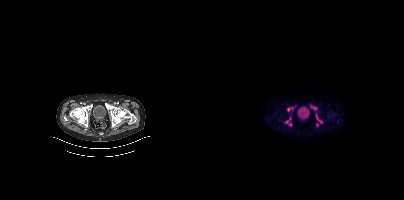
Coordinates are pixels of the whole 404×200 image, on the PET (right) panel. (showing 5 of 7 foci) PSMA-avid tumor lesion bounding boxes (x0,y0,x1,y1): [309,104,317,116] [284,120,292,126] [287,105,296,111] [316,118,322,126] [302,115,306,118].